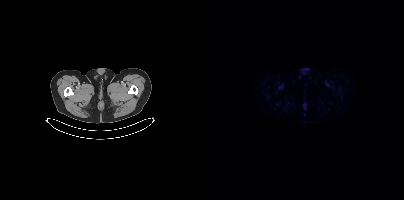
{"modality":"PSMA PET/CT","view":"axial","tracer":"68Ga-PSMA","image_size":[404,200],"boxes_on":"pet_panel","coord_format":"x0,y0,x1,y1","psma_avid_lesions":false}